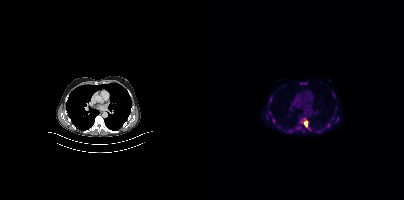
{"image_size":[404,200],"boxes_on":"pet_panel","coord_format":"x0,y0,x1,y1","lesion_bboxes":[[304,120,307,127],[300,82,307,84],[270,97,272,102],[336,118,338,122]],"small_foci_centers":[[273,120],[332,118]],"modality":"PSMA PET/CT","view":"axial","tracer":"[18F]PSMA-1007"}